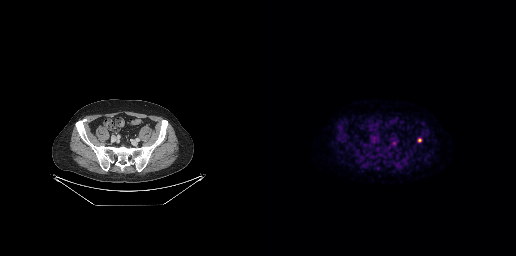
Coordinates are pixels of the whole 516×256 image, on the PET (right) panel. PSMA-avid tumor lesion bounding box (x0,y0,x1,y1): [418,138,421,142]. Two-panel axial: CT | PSMA PET, 18F tracer. Slice position z = -605 mm.